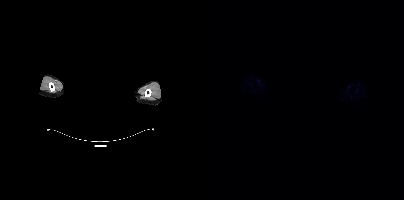
{"modality":"PSMA PET/CT","view":"axial","tracer":"18F","image_size":[404,200],"boxes_on":"pet_panel","coord_format":"x0,y0,x1,y1","psma_avid_lesions":false,"deidentification":"rectangular block over head set to black"}